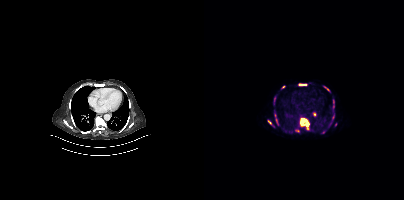
Coordinates are pixels of the whole 404×200 image, on the PET (right) panel. (showing 10 of 11 foci) PSMA-avid tumor lesion bounding boxes (x1, y1, x2, y2): x1=300 y1=118 x2=309 y2=128 | x1=299 y1=84 x2=306 y2=85 | x1=325 y1=87 x2=330 y2=91 | x1=273 y1=98 x2=275 y2=103 | x1=332 y1=114 x2=334 y2=118 | x1=268 y1=120 x2=271 y2=124. Small PSMA-avid foci (2 to 4 PET voxels across) near (center x, center y): (276, 120) | (333, 101) | (283, 87) | (297, 130).